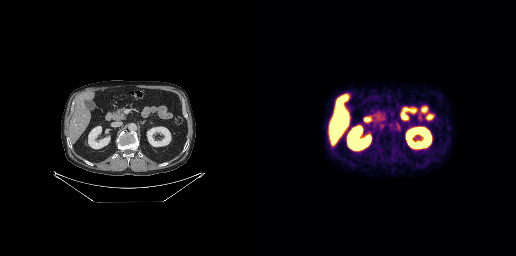
modality: PSMA PET/CT | tracer: 18F | view: axial | PET matrix: 256×256
This slice has no annotated PSMA-avid lesion.